Two-panel axial: CT | PSMA PET, [18F]PSMA-1007 tracer.
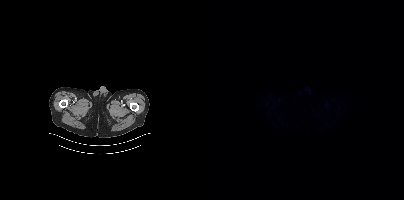
This slice has no annotated PSMA-avid lesion.